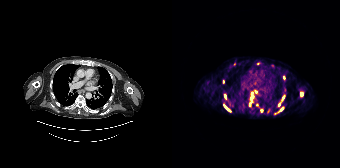
modality: PSMA PET/CT | tracer: [68Ga]Ga-PSMA-11 | view: axial | PET matrix: 168×168
Coordinates are pixels of the whole 340×168 image, on the PET (right) panel. (showing 10 of 16 foci) PSMA-avid tumor lesion bounding boxes (x0, y0)-(x1, y1): (224, 105)-(230, 111); (300, 92)-(303, 96); (282, 95)-(284, 99). Small PSMA-avid foci (2 to 4 PET voxels across) near (center x, center y): (281, 108); (252, 97); (225, 96); (279, 104); (261, 110); (223, 81); (275, 113).